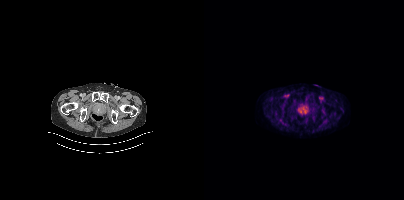
Coordinates are pixels of the whole 404×200 image, on the PET (right) panel. PSMA-avid tumor lesion bounding box (x0, y0)-(x1, y1): (297, 104)-(310, 115).